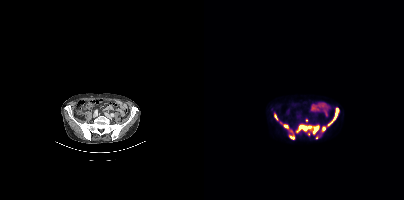
- Two-panel axial: CT | PSMA PET, 18F-PSMA tracer
- slice position z = -309 mm
- PET matrix 200×200, 4.1 mm in-plane voxel size
Findings: Coordinates are pixels of the whole 404×200 image, on the PET (right) panel. (showing 12 of 13 foci) PSMA-avid tumor lesion bounding boxes (x0, y0)-(x1, y1): (302, 125)-(319, 133) | (327, 108)-(338, 125) | (321, 127)-(325, 132) | (289, 129)-(293, 133) | (284, 124)-(288, 128) | (296, 126)-(300, 132) | (289, 135)-(294, 138) | (274, 114)-(277, 120). Small PSMA-avid foci (2 to 4 PET voxels across) near (center x, center y): (306, 120) | (302, 125) | (317, 137) | (308, 134).